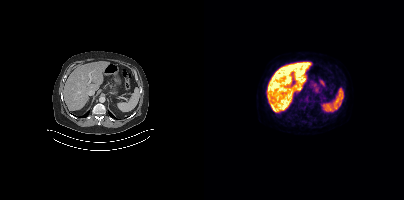
Coordinates are pixels of the whole 404×200 image, on the PET (right) panel. PSMA-avid tumor lesion bounding box (x1, y1, x2, y2): x1=309 y1=101 x2=313 y2=105. Small PSMA-avid focus (2 to 4 PET voxels across) near (center x, center y): (297, 111).